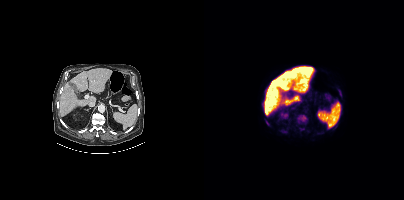
Left: CT. Right: PSMA PET, same axial level, 18F tracer. Slice 222 of 423. PET matrix 200×200, 4.1 mm in-plane voxel size.
Coordinates are pixels of the whole 404×200 image, on the PET (right) panel. PSMA-avid tumor lesion bounding boxes:
| # | x0 | y0 | x1 | y1 |
|---|---|---|---|---|
| 1 | 297 | 115 | 307 | 123 |
| 2 | 266 | 120 | 269 | 125 |
| 3 | 300 | 128 | 304 | 130 |
Small PSMA-avid focus (2 to 4 PET voxels across) near (center x, center y): (266, 116).